modality: PSMA PET/CT | tracer: [18F]PSMA-1007 | view: axial | PET matrix: 200×200
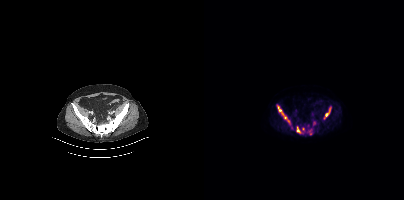
Coordinates are pixels of the whole 404×200 image, on the PET (right) panel. (showing 4 of 6 foci) PSMA-avid tumor lesion bounding boxes (x1, y1, x2, y2): x1=324 y1=107 x2=330 y2=119 / x1=278 y1=106 x2=283 y2=114 / x1=297 y1=127 x2=300 y2=132. Small PSMA-avid focus (2 to 4 PET voxels across) near (center x, center y): (285, 117).